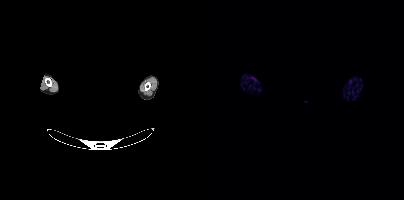
Face de-identified by blanking a block of the head. Two-panel axial: CT | PSMA PET, 68Ga-PSMA tracer. Acquired on Siemens Biograph mCT Flow 20. Slice 406 of 413. No PSMA-avid tumor lesions on this slice.